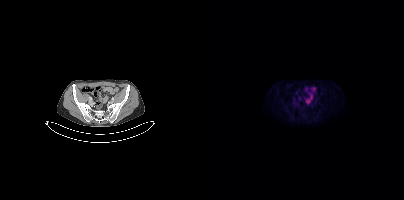
No PSMA-avid tumor lesions on this slice.